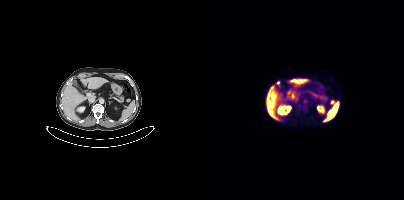
{"modality":"PSMA PET/CT","view":"axial","tracer":"18F","image_size":[404,200],"boxes_on":"pet_panel","coord_format":"x0,y0,x1,y1","lesion_bboxes":[[331,100,335,104]]}